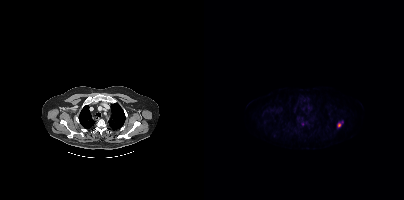
Coordinates are pixels of the whole 404×200 image, on the PET (right) panel. Small PSMA-avid foci (2 to 4 PET voxels across) near (center x, center y): (339, 124), (302, 124).
modality: PSMA PET/CT | tracer: 18F | view: axial